Left: CT. Right: PSMA PET, same axial level, 18F tracer. Slice 131 of 438. PET matrix 200×200, 4.1 mm in-plane voxel size.
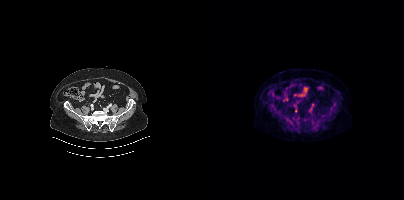
No PSMA-avid tumor lesions on this slice.